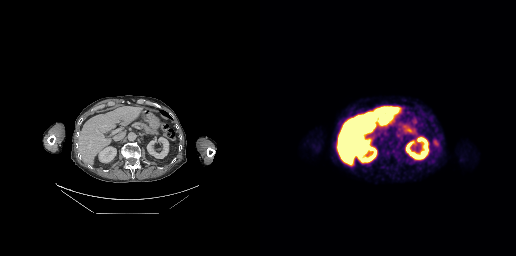
No tumor lesions annotated on this slice.